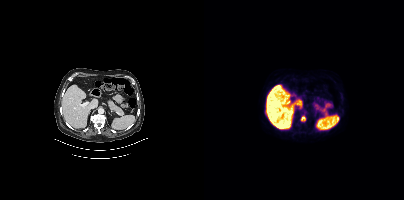
{"modality":"PSMA PET/CT","view":"axial","tracer":"[18F]PSMA-1007","image_size":[404,200],"boxes_on":"pet_panel","coord_format":"x0,y0,x1,y1","lesion_bboxes":[],"small_foci_centers":[[302,118]]}